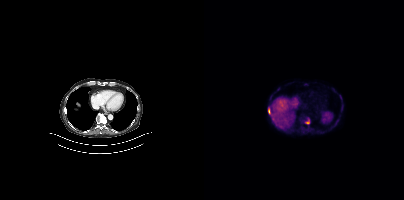
Coordinates are pixels of the whole 404×200 image, on the PET (right) panel. PSMA-avid tumor lesion bounding boxes:
| # | x0 | y0 | x1 | y1 |
|---|---|---|---|---|
| 1 | 301 | 116 | 309 | 124 |
| 2 | 268 | 108 | 269 | 113 |
Left: CT. Right: PSMA PET, same axial level, [18F]PSMA-1007 tracer. Acquired on Siemens Biograph mCT Flow 20.